- Left: CT. Right: PSMA PET, same axial level, 68Ga-PSMA tracer
- slice 96 of 373
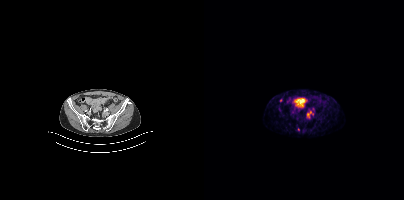
Findings: Coordinates are pixels of the whole 404×200 image, on the PET (right) panel. (showing 1 of 2 foci) Small PSMA-avid focus (2 to 4 PET voxels across) near (center x, center y): (307, 114).